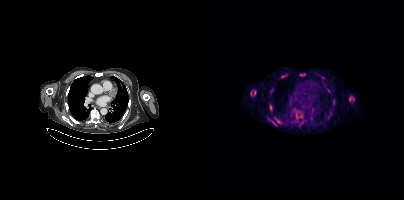
Technique: Paired axial CT (left) and PSMA PET (right), 18F-PSMA tracer. acquired on Siemens Biograph mCT Flow 20. slice 285 of 401.
Findings: Coordinates are pixels of the whole 404×200 image, on the PET (right) panel. (showing 7 of 8 foci) PSMA-avid tumor lesion bounding boxes (x0,y0,x1,y1): [250,90,256,95]; [349,96,354,101]; [270,106,272,111]; [275,117,278,123]; [272,121,276,125]; [300,74,304,75]. Small PSMA-avid focus (2 to 4 PET voxels across) near (center x, center y): (301, 116).